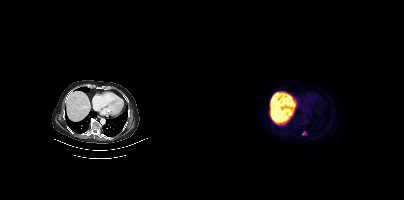
Technique: Paired axial CT (left) and PSMA PET (right), 18F-PSMA tracer. acquired on Siemens Biograph mCT Flow 20. PET matrix 200×200, 4.1 mm in-plane voxel size.
Findings: Coordinates are pixels of the whole 404×200 image, on the PET (right) panel. PSMA-avid tumor lesion bounding box (x0, y0)-(x1, y1): (302, 131)-(306, 134).